Paired axial CT (left) and PSMA PET (right), 18F tracer.
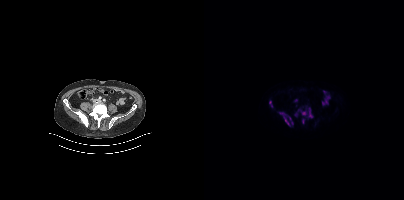
Coordinates are pixels of the whole 404×200 image, on the PET (right) panel. (showing 4 of 5 foci) PSMA-avid tumor lesion bounding boxes (x1, y1, x2, y2): x1=298 y1=108 x2=312 y2=117; x1=279 y1=112 x2=293 y2=126; x1=302 y1=118 x2=305 y2=124; x1=269 y1=101 x2=272 y2=106.